Technique: Left: CT. Right: PSMA PET, same axial level, [18F]PSMA-1007 tracer. slice position z = -56 mm. PET matrix 200×200, 4.1 mm in-plane voxel size.
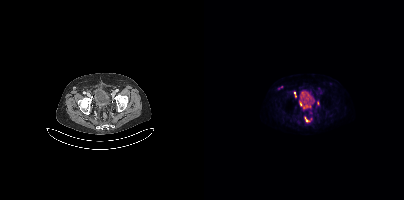
Findings: Coordinates are pixels of the whole 404×200 image, on the PET (right) panel. PSMA-avid tumor lesion bounding boxes (x0,y0,x1,y1): [299,102,302,106], [305,117,309,122], [294,92,296,96]. Small PSMA-avid focus (2 to 4 PET voxels across) near (center x, center y): (317, 103).